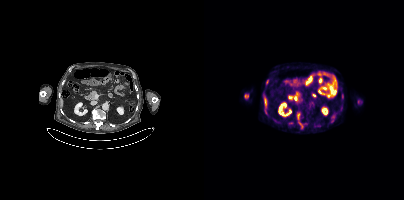
Findings: Coordinates are pixels of the whole 404×200 image, on the PET (right) panel. PSMA-avid tumor lesion bounding box (x1, y1, x2, y2): x1=298 y1=114 x2=299 y2=118. Small PSMA-avid focus (2 to 4 PET voxels across) near (center x, center y): (267, 81).
- Two-panel axial: CT | PSMA PET, [18F]PSMA-1007 tracer
- acquired on Siemens Biograph mCT Flow 20
- PET matrix 200×200, 4.1 mm in-plane voxel size